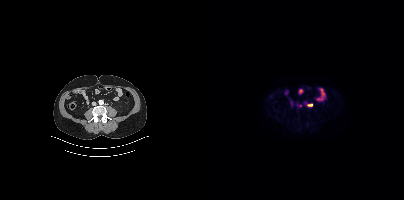
Coordinates are pixels of the whole 404×200 image, on the PET (right) panel. PSMA-avid tumor lesion bounding box (x0, y0)-(x1, y1): (307, 104)-(312, 106). Small PSMA-avid focus (2 to 4 PET voxels across) near (center x, center y): (300, 105).